- Two-panel axial: CT | PSMA PET, 18F tracer
- acquired on Siemens Biograph mCT Flow 20
- slice 647 of 963
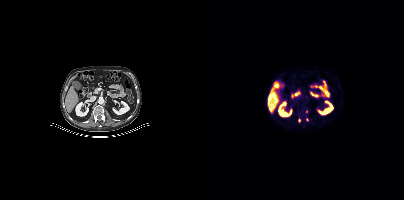
Findings: Coordinates are pixels of the whole 404×200 image, on the PET (right) panel. Small PSMA-avid foci (2 to 4 PET voxels across) near (center x, center y): (306, 111), (299, 120), (307, 119).